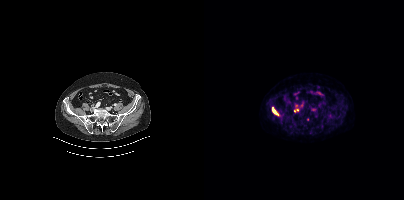
{"modality":"PSMA PET/CT","view":"axial","tracer":"18F","image_size":[404,200],"boxes_on":"pet_panel","coord_format":"x0,y0,x1,y1","partial":true,"lesion_bboxes":[[272,108,277,114]]}